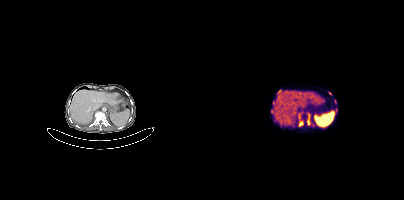
- Left: CT. Right: PSMA PET, same axial level, 68Ga-PSMA tracer
- PET matrix 200×200, 4.1 mm in-plane voxel size
Findings: Coordinates are pixels of the whole 404×200 image, on the PET (right) panel. (showing 7 of 11 foci) PSMA-avid tumor lesion bounding boxes (x1, y1, x2, y2): x1=307 y1=113 x2=310 y2=124; x1=299 y1=121 x2=303 y2=126; x1=271 y1=108 x2=273 y2=112. Small PSMA-avid foci (2 to 4 PET voxels across) near (center x, center y): (336, 109); (279, 91); (329, 93); (299, 117).